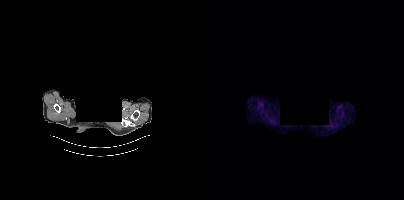
Technique: Two-panel axial: CT | PSMA PET, 18F-PSMA tracer. PET matrix 200×200, 4.1 mm in-plane voxel size.
Note: Privacy masking over the head, with the pixels inside a rectangle set to black.
Findings: No tumor lesions annotated on this slice.